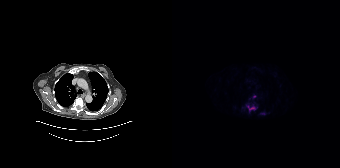
Coordinates are pixels of the whole 340×168 image, on the PET (right) panel. PSMA-avid tumor lesion bounding boxes (x0, y0)-(x1, y1): (246, 105)-(257, 111) | (261, 113)-(265, 114). Small PSMA-avid focus (2 to 4 PET voxels across) near (center x, center y): (254, 96).